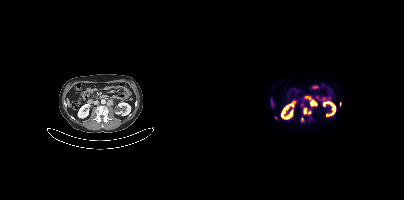
{"modality":"PSMA PET/CT","view":"axial","tracer":"[18F]PSMA-1007","image_size":[404,200],"boxes_on":"pet_panel","coord_format":"x0,y0,x1,y1","lesion_bboxes":[[310,101,316,105],[304,109,306,113]],"small_foci_centers":[[302,119],[340,104],[309,112],[275,117]]}